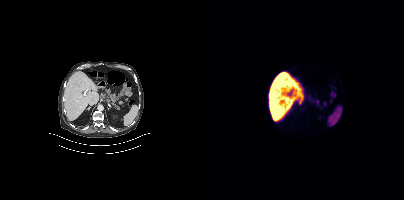
Negative for PSMA-avid disease on this slice.